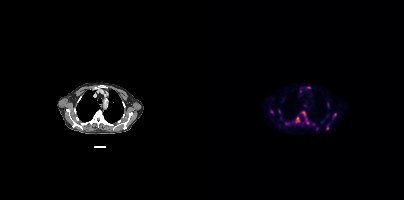
Left: CT. Right: PSMA PET, same axial level, [18F]PSMA-1007 tracer. Slice position z = 428 mm. PET matrix 200×200, 4.1 mm in-plane voxel size. Coordinates are pixels of the whole 404×200 image, on the PET (right) panel. (showing 9 of 12 foci) PSMA-avid tumor lesion bounding boxes (x0,y0,x1,y1): [301,111,309,124]; [295,116,300,123]; [285,122,290,125]; [333,113,336,118]; [327,103,329,107]. Small PSMA-avid foci (2 to 4 PET voxels across) near (center x, center y): (271, 111); (308, 87); (327, 128); (279, 111).